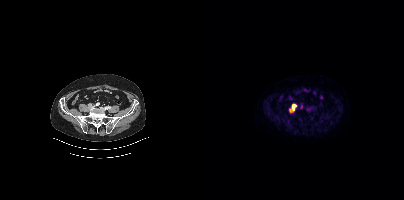
- Left: CT. Right: PSMA PET, same axial level, [18F]PSMA-1007 tracer
- PET matrix 200×200, 4.1 mm in-plane voxel size
Findings: Coordinates are pixels of the whole 404×200 image, on the PET (right) panel. PSMA-avid tumor lesion bounding box (x0, y0)-(x1, y1): (290, 105)-(295, 111).